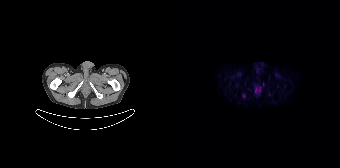
Only PSMA-avid lesion pieces thinner than 2 PET voxels on this slice (not listed). Two-panel axial: CT | PSMA PET, [18F]PSMA-1007 tracer. Acquired on Siemens Biograph 64-4R TruePoint. PET matrix 168×168, 4.1 mm in-plane voxel size.